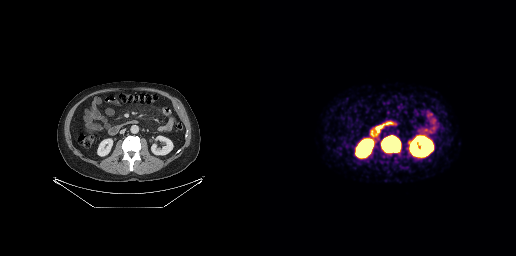
Coordinates are pixels of the whole 516×256 image, on the PET (right) panel. PSMA-avid tumor lesion bounding box (x1, y1, x2, y2): x1=382 y1=136 x2=400 y2=151.